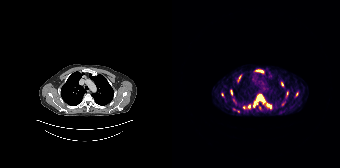
Paired axial CT (left) and PSMA PET (right), [68Ga]Ga-PSMA-11 tracer. PET matrix 168×168, 4.1 mm in-plane voxel size.
Coordinates are pixels of the whole 340×168 image, on the PET (right) panel. PSMA-avid tumor lesion bounding boxes (partial; 2 more foci not listed):
| # | x0 | y0 | x1 | y1 |
|---|---|---|---|---|
| 1 | 254 | 94 | 264 | 102 |
| 2 | 256 | 69 | 263 | 72 |
| 3 | 237 | 75 | 241 | 81 |
| 4 | 230 | 90 | 232 | 95 |
| 5 | 248 | 104 | 250 | 108 |
| 6 | 267 | 104 | 271 | 107 |
Small PSMA-avid foci (2 to 4 PET voxels across) near (center x, center y): (244, 107); (282, 84); (222, 94); (296, 93); (253, 105); (238, 111).